Paired axial CT (left) and PSMA PET (right), 18F-PSMA tracer. Slice 179 of 375. PET matrix 200×200, 4.1 mm in-plane voxel size.
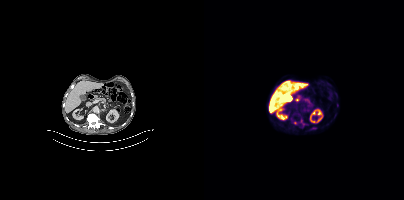
Coordinates are pixels of the whole 404×200 image, on the PET (right) panel. Small PSMA-avid foci (2 to 4 PET voxels across) near (center x, center y): (295, 123); (301, 121); (315, 127); (303, 123).